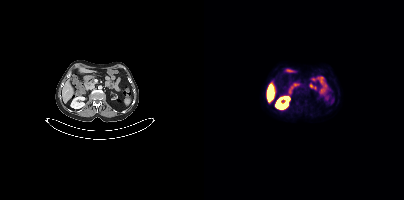
- Two-panel axial: CT | PSMA PET, [18F]PSMA-1007 tracer
- slice position z = -1234 mm
- PET matrix 200×200, 4.1 mm in-plane voxel size
Findings: Negative for PSMA-avid disease on this slice.